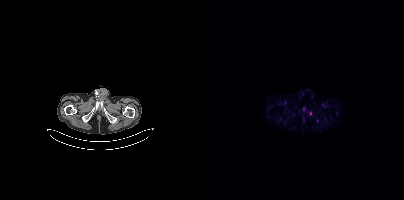
{"modality":"PSMA PET/CT","view":"axial","tracer":"18F-PSMA","image_size":[404,200],"boxes_on":"pet_panel","coord_format":"x0,y0,x1,y1","lesion_bboxes":[],"small_foci_centers":[[317,120],[310,113]]}